Paired axial CT (left) and PSMA PET (right), 18F-PSMA tracer. Slice position z = -1500 mm.
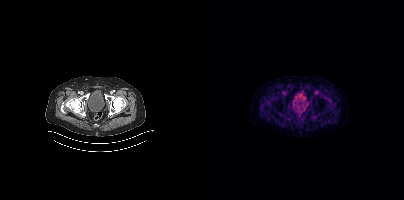
Negative for PSMA-avid disease on this slice.